Technique: Paired axial CT (left) and PSMA PET (right), 18F tracer. slice position z = -676 mm. PET matrix 200×200, 4.1 mm in-plane voxel size.
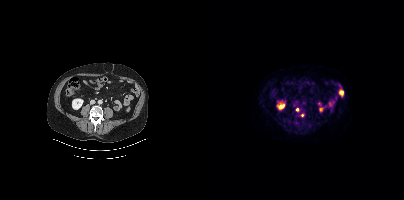
Findings: Coordinates are pixels of the whole 404×200 image, on the PET (right) panel. Small PSMA-avid foci (2 to 4 PET voxels across) near (center x, center y): (297, 109); (302, 115).